Paired axial CT (left) and PSMA PET (right), 18F tracer. Slice 236 of 395. PET matrix 200×200, 4.1 mm in-plane voxel size.
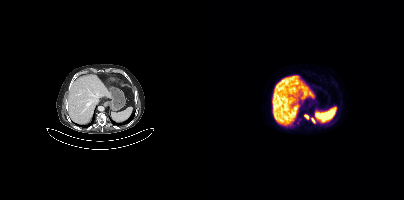
Coordinates are pixels of the whole 404×200 image, on the PET (right) panel. PSMA-avid tumor lesion bounding boxes (partial; 1 more focus not listed):
| # | x0 | y0 | x1 | y1 |
|---|---|---|---|---|
| 1 | 311 | 118 | 315 | 122 |
Small PSMA-avid focus (2 to 4 PET voxels across) near (center x, center y): (306, 116).